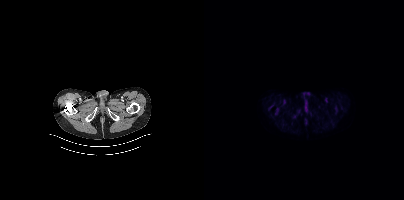
Left: CT. Right: PSMA PET, same axial level, 18F-PSMA tracer. Slice 43 of 401. No tumor lesions annotated on this slice.